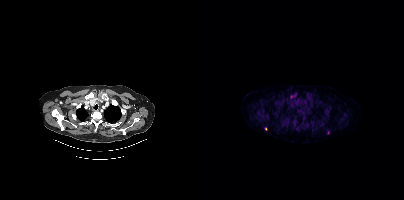
Left: CT. Right: PSMA PET, same axial level, 18F-PSMA tracer. PET matrix 200×200, 4.1 mm in-plane voxel size. Coordinates are pixels of the whole 404×200 image, on the PET (right) panel. PSMA-avid tumor lesion bounding box (x0, y0)-(x1, y1): (327, 130)-(329, 134). Small PSMA-avid foci (2 to 4 PET voxels across) near (center x, center y): (266, 129) / (294, 95).